Paired axial CT (left) and PSMA PET (right), 18F tracer. Acquired on Siemens Biograph mCT Flow 20.
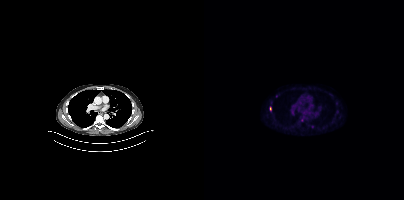
Coordinates are pixels of the whole 404×200 image, on the PET (right) panel. (showing 3 of 4 foci) PSMA-avid tumor lesion bounding box (x0,y0,x1,y1): [301,117,303,121]. Small PSMA-avid foci (2 to 4 PET voxels across) near (center x, center y): (270, 108) (312, 126).